Two-panel axial: CT | PSMA PET, 18F-PSMA tracer. Acquired on Siemens Biograph mCT Flow 20.
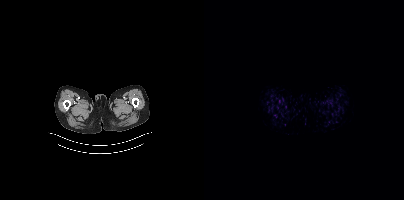
No tumor lesions annotated on this slice.